- Paired axial CT (left) and PSMA PET (right), 18F tracer
- acquired on Siemens Biograph mCT Flow 20
- the face region was removed for patient privacy by blanking a rectangle over the head
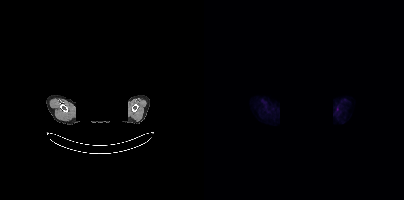
Findings: Coordinates are pixels of the whole 404×200 image, on the PET (right) panel. Small PSMA-avid focus (2 to 4 PET voxels across) near (center x, center y): (337, 109).